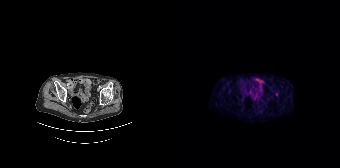
Coordinates are pixels of the whole 340×168 image, on the PET (right) panel. Small PSMA-avid focus (2 to 4 PET voxels across) near (center x, center y): (276, 94).